- Left: CT. Right: PSMA PET, same axial level, 18F tracer
- acquired on Siemens Biograph mCT Flow 20
- slice position z = -280 mm
- the face region was removed for patient privacy by blanking a rectangle over the head
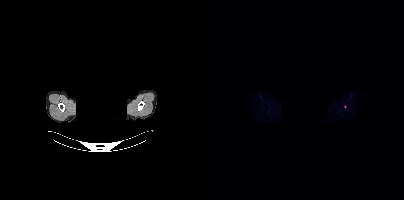
Findings: Coordinates are pixels of the whole 404×200 image, on the PET (right) panel. Small PSMA-avid focus (2 to 4 PET voxels across) near (center x, center y): (345, 106).